The face region was removed for patient privacy by blanking a rectangle over the head. Two-panel axial: CT | PSMA PET, 68Ga-PSMA tracer.
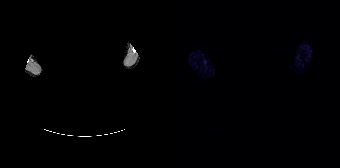
Negative for PSMA-avid disease on this slice.